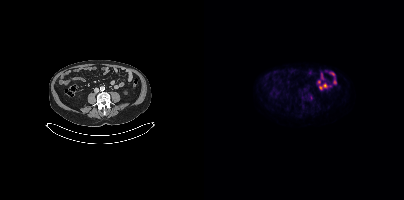
- Left: CT. Right: PSMA PET, same axial level, 18F-PSMA tracer
- acquired on Siemens Biograph mCT Flow 20
- PET matrix 200×200, 4.1 mm in-plane voxel size
Findings: Coordinates are pixels of the whole 404×200 image, on the PET (right) panel. Small PSMA-avid focus (2 to 4 PET voxels across) near (center x, center y): (311, 97).